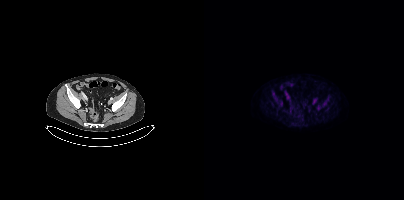
This slice has no annotated PSMA-avid lesion. Left: CT. Right: PSMA PET, same axial level, 18F-PSMA tracer.